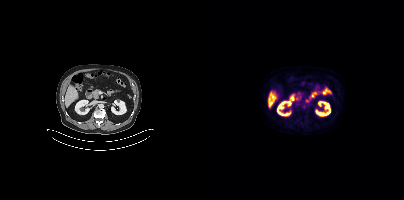
This slice has no annotated PSMA-avid lesion.